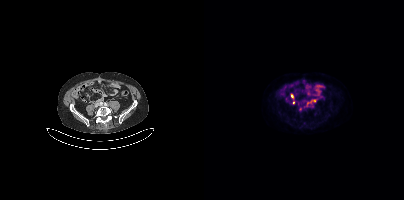
Left: CT. Right: PSMA PET, same axial level, 18F tracer. Slice 128 of 395. PET matrix 200×200, 4.1 mm in-plane voxel size.
Coordinates are pixels of the whole 404×200 image, on the PET (right) panel. PSMA-avid tumor lesion bounding boxes:
| # | x0 | y0 | x1 | y1 |
|---|---|---|---|---|
| 1 | 312 | 99 | 316 | 102 |
Small PSMA-avid foci (2 to 4 PET voxels across) near (center x, center y): (292, 95); (300, 109); (293, 102).